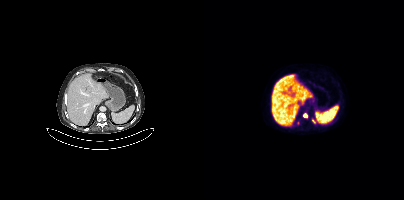
Findings: Coordinates are pixels of the whole 404×200 image, on the PET (right) panel. PSMA-avid tumor lesion bounding box (x0,y0,x1,y1): [303,114,307,117]. Small PSMA-avid foci (2 to 4 PET voxels across) near (center x, center y): (313, 121), (298, 123).
Technique: Paired axial CT (left) and PSMA PET (right), 18F tracer. slice 232 of 395. PET matrix 200×200, 4.1 mm in-plane voxel size.